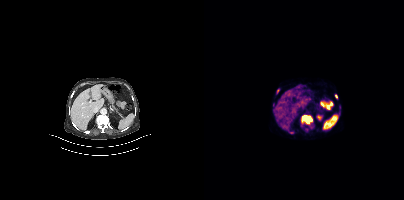
Two-panel axial: CT | PSMA PET, [68Ga]Ga-PSMA-11 tracer.
Coordinates are pixels of the whole 404×200 image, on the PET (right) panel. PSMA-avid tumor lesion bounding boxes (partial; 4 more foci not listed):
| # | x0 | y0 | x1 | y1 |
|---|---|---|---|---|
| 1 | 302 | 115 | 312 | 125 |
| 2 | 304 | 127 | 307 | 131 |
| 3 | 276 | 89 | 279 | 93 |
| 4 | 289 | 132 | 293 | 133 |
Small PSMA-avid focus (2 to 4 PET voxels across) near (center x, center y): (336, 96).